Technique: Left: CT. Right: PSMA PET, same axial level, 18F-PSMA tracer. slice position z = -776 mm. PET matrix 200×200, 4.1 mm in-plane voxel size.
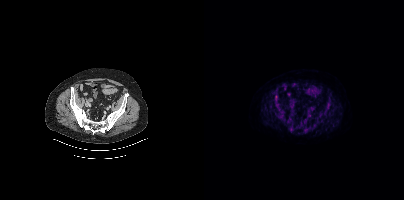
Findings: Only PSMA-avid lesion pieces thinner than 2 PET voxels on this slice (not listed).